- Two-panel axial: CT | PSMA PET, 18F-PSMA tracer
- acquired on Siemens Biograph mCT Flow 20
- slice 79 of 413
- PET matrix 200×200, 4.1 mm in-plane voxel size
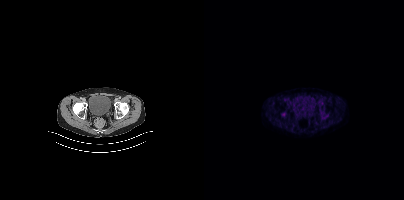
Findings: Negative for PSMA-avid disease on this slice.